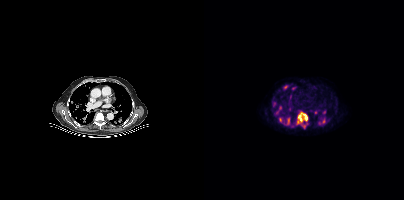
Coordinates are pixels of the whole 404×200 image, on the PET (right) panel. (showing 9 of 10 foci) PSMA-avid tumor lesion bounding boxes (x1, y1, x2, y2): x1=297 y1=113 x2=307 y2=124; x1=284 y1=85 x2=287 y2=89; x1=322 y1=110 x2=325 y2=114; x1=301 y1=124 x2=305 y2=128; x1=288 y1=118 x2=289 y2=122. Small PSMA-avid foci (2 to 4 PET voxels across) near (center x, center y): (280, 119); (293, 88); (323, 121); (280, 107). Paired axial CT (left) and PSMA PET (right), 18F tracer. Acquired on Siemens Biograph mCT Flow 20. PET matrix 200×200, 4.1 mm in-plane voxel size.